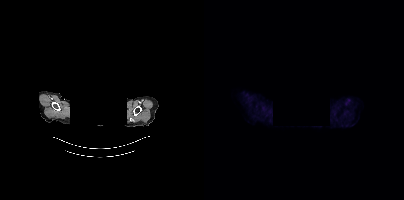
{"modality":"PSMA PET/CT","view":"axial","tracer":"18F","image_size":[404,200],"boxes_on":"pet_panel","coord_format":"x0,y0,x1,y1","psma_avid_lesions":false,"redaction":"rectangular block over head set to black"}